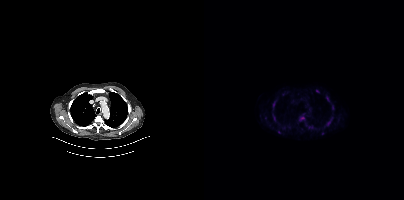
Coordinates are pixels of the whole 404×200 image, on the PET (right) panel. (showing 9 of 14 foci) PSMA-avid tumor lesion bounding boxes (x0, y0)-(x1, y1): (326, 117)-(332, 125); (299, 116)-(304, 120); (273, 101)-(275, 107); (332, 105)-(333, 109); (273, 116)-(275, 120); (326, 97)-(329, 101). Small PSMA-avid foci (2 to 4 PET voxels across) near (center x, center y): (317, 91); (279, 132); (322, 133).